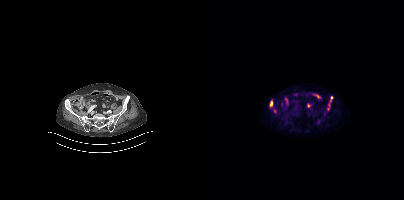
{"modality":"PSMA PET/CT","view":"axial","tracer":"18F","image_size":[404,200],"boxes_on":"pet_panel","coord_format":"x0,y0,x1,y1","lesion_bboxes":[[327,96,333,110],[269,99,273,107]],"small_foci_centers":[[275,110]]}